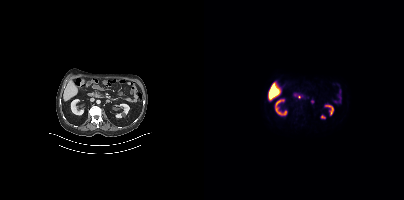
{"image_size":[404,200],"boxes_on":"pet_panel","coord_format":"x0,y0,x1,y1","psma_avid_lesions":false,"modality":"PSMA PET/CT","view":"axial","tracer":"18F-PSMA"}